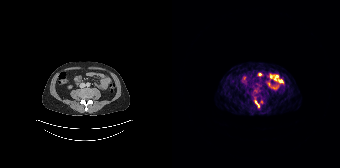
{"image_size":[340,168],"boxes_on":"pet_panel","coord_format":"x0,y0,x1,y1","partial":true,"lesion_bboxes":[],"small_foci_centers":[[255,102]],"modality":"PSMA PET/CT","view":"axial","tracer":"68Ga"}